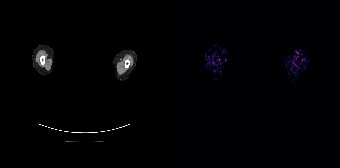
modality: PSMA PET/CT | tracer: 68Ga | view: axial | PET matrix: 168×168 | deidentification: head region blanked (face removed)
No tumor lesions annotated on this slice.